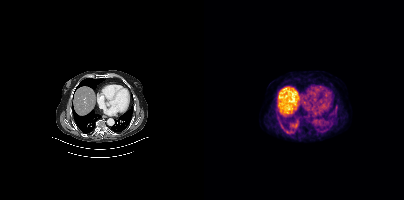
This slice has no annotated PSMA-avid lesion.